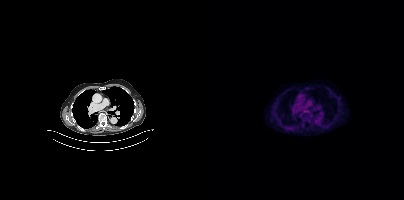
Two-panel axial: CT | PSMA PET, 18F tracer. Acquired on Siemens Biograph mCT Flow 20. Slice position z = -493 mm. PET matrix 200×200, 4.1 mm in-plane voxel size. No PSMA-avid tumor lesions on this slice.